modality: PSMA PET/CT | tracer: 68Ga | view: axial | PET matrix: 256×256
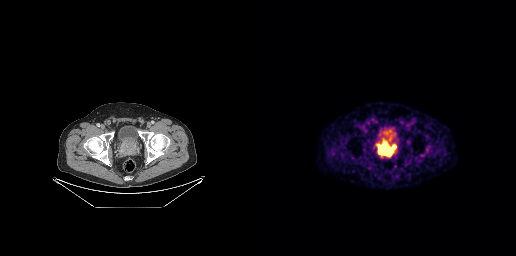
Coordinates are pixels of the whole 516×256 image, on the PET (right) panel. PSMA-avid tumor lesion bounding boxes (x0,y0,x1,y1): [378,142,395,156] [388,137,392,141].